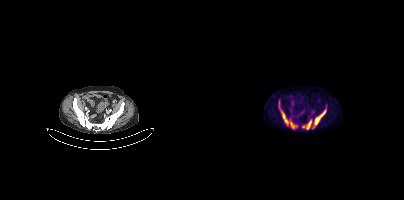
Left: CT. Right: PSMA PET, same axial level, 18F tracer. PET matrix 200×200, 4.1 mm in-plane voxel size.
Coordinates are pixels of the whole 404×200 image, on the PET (right) panel. PSMA-avid tumor lesion bounding boxes:
| # | x0 | y0 | x1 | y1 |
|---|---|---|---|---|
| 1 | 279 | 100 | 296 | 128 |
| 2 | 314 | 106 | 326 | 125 |
| 3 | 306 | 120 | 311 | 129 |
Small PSMA-avid focus (2 to 4 PET voxels across) near (center x, center y): (303, 126).